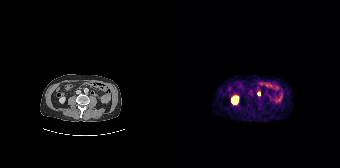
Coordinates are pixels of the whole 340×168 image, on the PET (right) panel. Small PSMA-avid focus (2 to 4 PET voxels across) near (center x, center y): (259, 93).